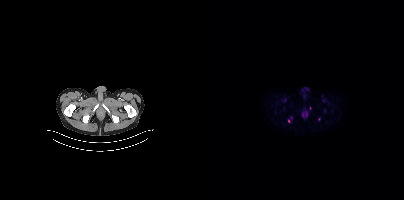
Two-panel axial: CT | PSMA PET, 18F-PSMA tracer. Acquired on Siemens Biograph mCT Flow 20. Coordinates are pixels of the whole 404×200 image, on the PET (right) panel. Small PSMA-avid focus (2 to 4 PET voxels across) near (center x, center y): (288, 121).